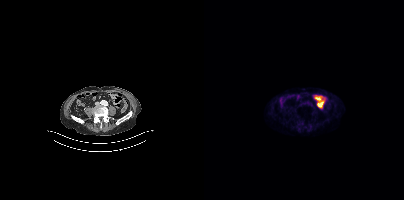
Negative for PSMA-avid disease on this slice.
modality: PSMA PET/CT | tracer: [18F]PSMA-1007 | view: axial